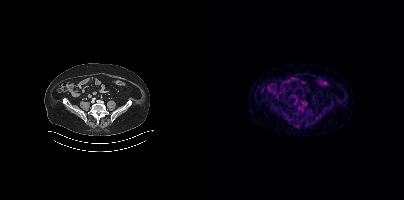
No PSMA-avid tumor lesions on this slice.